Two-panel axial: CT | PSMA PET, 18F tracer. Acquired on Siemens Biograph mCT Flow 20. Slice 231 of 417.
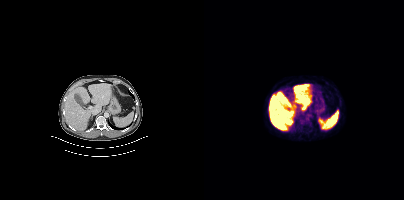
No PSMA-avid tumor lesions on this slice.